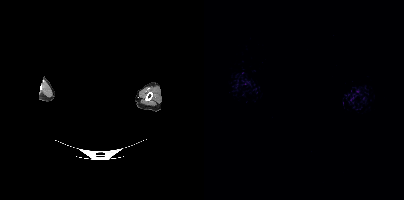
Negative for PSMA-avid disease on this slice. Paired axial CT (left) and PSMA PET (right), 18F-PSMA tracer. Slice position z = -201 mm. Head region blanked for anonymization (face removed).